Technique: Paired axial CT (left) and PSMA PET (right), 18F tracer. slice 220 of 421.
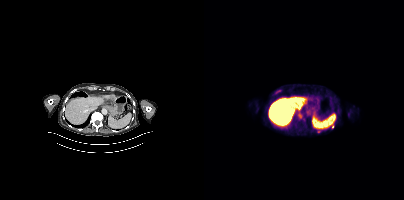
Findings: Coordinates are pixels of the whole 404×200 image, on the PET (right) panel. PSMA-avid tumor lesion bounding box (x1, y1, x2, y2): x1=317 y1=130 x2=321 y2=132. Small PSMA-avid focus (2 to 4 PET voxels across) near (center x, center y): (332, 126).